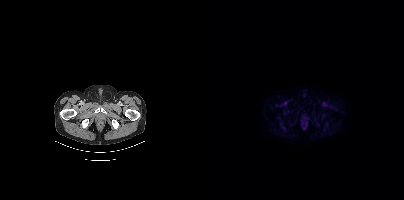
Negative for PSMA-avid disease on this slice.